- Left: CT. Right: PSMA PET, same axial level, 18F-PSMA tracer
- PET matrix 200×200, 4.1 mm in-plane voxel size
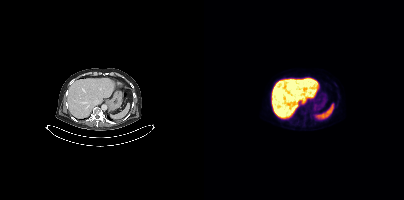
Findings: Negative for PSMA-avid disease on this slice.